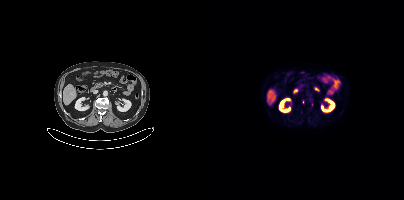
modality: PSMA PET/CT | tracer: 18F-PSMA | view: axial | PET matrix: 200×200
Only PSMA-avid lesion pieces thinner than 2 PET voxels on this slice (not listed).